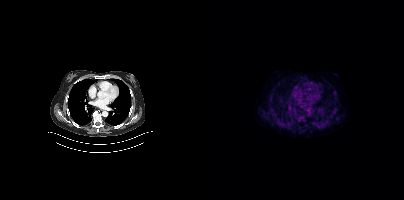
No tumor lesions annotated on this slice. Left: CT. Right: PSMA PET, same axial level, 18F tracer. Acquired on Siemens Biograph mCT Flow 20. PET matrix 200×200, 4.1 mm in-plane voxel size.